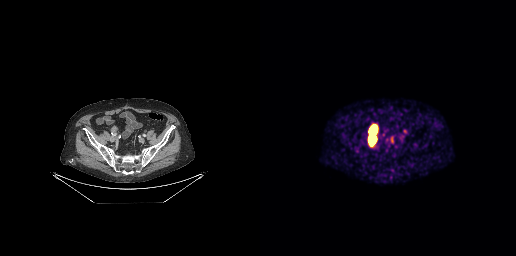
- Left: CT. Right: PSMA PET, same axial level, 68Ga-PSMA tracer
- acquired on GE Discovery 690
- PET matrix 256×256, 2.7 mm in-plane voxel size
Findings: Coordinates are pixels of the whole 516×256 image, on the PET (right) panel. PSMA-avid tumor lesion bounding boxes (x0,y0,x1,y1): [370,136,375,142] [370,127,375,133].